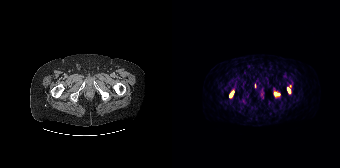
Findings: Coordinates are pixels of the whole 340×168 image, on the PET (right) panel. PSMA-avid tumor lesion bounding boxes (x0,y0,x1,y1): [287,88,290,93], [229,92,233,97]. Small PSMA-avid foci (2 to 4 PET voxels across) near (center x, center y): (275, 93), (278, 93).
Technique: Paired axial CT (left) and PSMA PET (right), [68Ga]Ga-PSMA-11 tracer. acquired on Siemens Biograph 64-4R TruePoint.